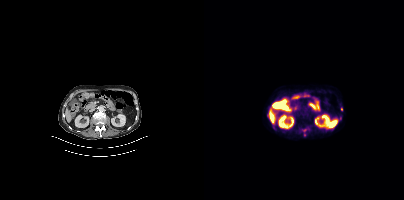
{"modality":"PSMA PET/CT","view":"axial","tracer":"18F-PSMA","image_size":[404,200],"boxes_on":"pet_panel","coord_format":"x0,y0,x1,y1","lesion_bboxes":[],"small_foci_centers":[[341,109],[340,118]]}